Technique: Left: CT. Right: PSMA PET, same axial level, [18F]PSMA-1007 tracer. slice position z = -572 mm. PET matrix 200×200, 4.1 mm in-plane voxel size.
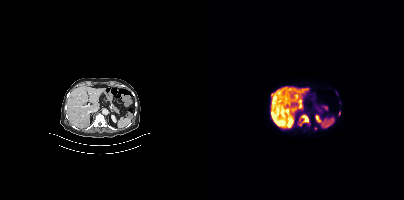
Findings: Coordinates are pixels of the whole 404×200 image, on the PET (right) panel. PSMA-avid tumor lesion bounding boxes (x0,y0,x1,y1): [271,113,278,123], [280,108,290,114], [303,116,308,121], [298,88,302,92], [339,111,340,115]. Small PSMA-avid focus (2 to 4 PET voxels across) near (center x, center y): (306, 89).